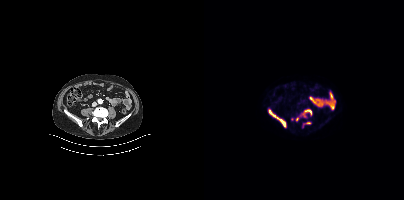
Coordinates are pixels of the whole 404×200 image, on the PET (right) panel. PSMA-avid tumor lesion bounding boxes (partial; 2 more foci not listed):
| # | x0 | y0 | x1 | y1 |
|---|---|---|---|---|
| 1 | 269 | 109 | 285 | 127 |
| 2 | 305 | 110 | 311 | 113 |
| 3 | 306 | 122 | 311 | 124 |
Small PSMA-avid foci (2 to 4 PET voxels across) near (center x, center y): (303, 126); (296, 119); (301, 115).
Paired axial CT (left) and PSMA PET (right), 18F-PSMA tracer. Slice 155 of 423.